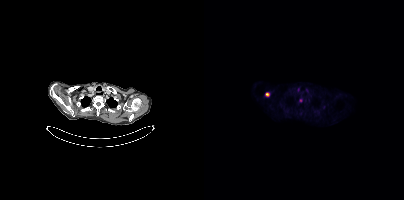
Technique: Two-panel axial: CT | PSMA PET, [18F]PSMA-1007 tracer. slice 346 of 409.
Findings: Coordinates are pixels of the whole 404×200 image, on the PET (right) panel. PSMA-avid tumor lesion bounding box (x0, y0)-(x1, y1): (265, 92)-(269, 96). Small PSMA-avid focus (2 to 4 PET voxels across) near (center x, center y): (300, 100).